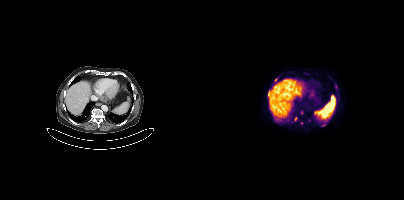
{"modality":"PSMA PET/CT","view":"axial","tracer":"18F-PSMA","image_size":[404,200],"boxes_on":"pet_panel","coord_format":"x0,y0,x1,y1","lesion_bboxes":[[268,91,269,96]],"small_foci_centers":[[275,79],[323,125],[284,78],[336,86],[301,122],[295,118]]}